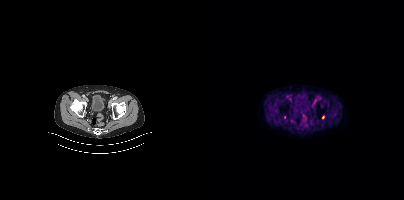
Coordinates are pixels of the whole 404×200 image, on the PET (right) panel. Small PSMA-avid focus (2 to 4 PET voxels across) near (center x, center y): (323, 117).